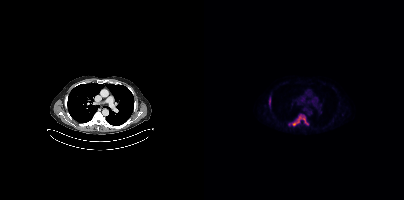
{"modality":"PSMA PET/CT","view":"axial","tracer":"18F","image_size":[404,200],"boxes_on":"pet_panel","coord_format":"x0,y0,x1,y1","lesion_bboxes":[[289,114,308,126],[269,97,270,106]]}